- Paired axial CT (left) and PSMA PET (right), 18F tracer
- slice 409 of 411
- PET matrix 200×200, 4.1 mm in-plane voxel size
- the face region was removed for patient privacy by blanking a rectangle over the head
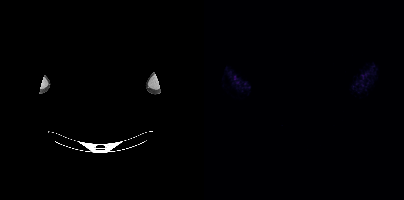
Findings: No tumor lesions annotated on this slice.